- Left: CT. Right: PSMA PET, same axial level, 68Ga tracer
- acquired on Siemens Biograph mCT Flow 20
- PET matrix 200×200, 4.1 mm in-plane voxel size
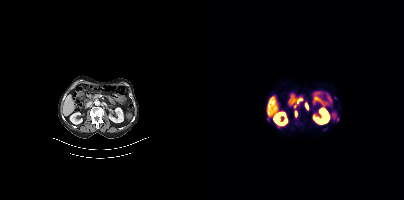
Findings: Coordinates are pixels of the whole 404×200 image, on the PET (right) panel. (showing 6 of 7 foci) PSMA-avid tumor lesion bounding boxes (x0, y0)-(x1, y1): (295, 111)-(297, 117) / (297, 99)-(302, 103) / (305, 103)-(308, 109). Small PSMA-avid foci (2 to 4 PET voxels across) near (center x, center y): (337, 118) / (324, 129) / (267, 119).